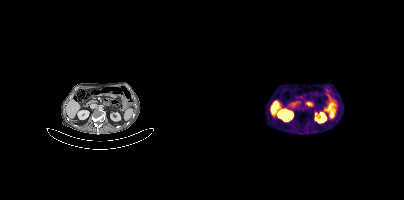
Negative for PSMA-avid disease on this slice.
modality: PSMA PET/CT | tracer: 68Ga | view: axial